Technique: Two-panel axial: CT | PSMA PET, [18F]PSMA-1007 tracer. slice position z = -1054 mm. PET matrix 200×200, 4.1 mm in-plane voxel size.
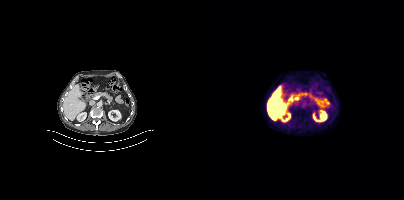
Findings: No PSMA-avid tumor lesions on this slice.